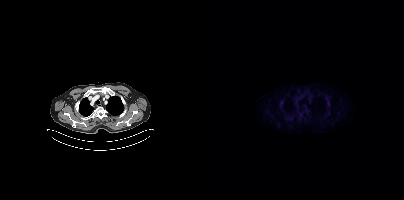
Findings: No tumor lesions annotated on this slice.
Technique: Paired axial CT (left) and PSMA PET (right), 18F-PSMA tracer.